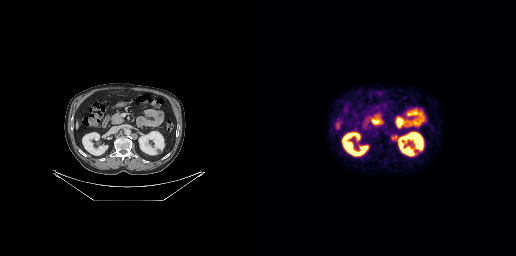
Coordinates are pixels of the whole 516×256 image, on the PET (right) panel. PSMA-avid tumor lesion bounding box (x1, y1, x2, y2): x1=391 y1=135 x2=398 y2=140.
modality: PSMA PET/CT | tracer: [18F]PSMA-1007 | view: axial